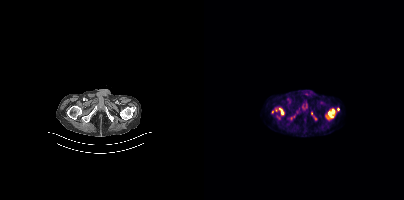
modality: PSMA PET/CT | tracer: 18F | view: axial
Coordinates are pixels of the whole 404×200 image, on the PET (right) panel. PSMA-avid tumor lesion bounding box (x1, y1, x2, y2): x1=279 y1=108 x2=283 y2=114. Small PSMA-avid foci (2 to 4 PET voxels across) near (center x, center y): (276, 110); (272, 111).